modality: PSMA PET/CT | tracer: 18F | view: axial
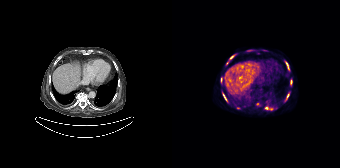
Coordinates are pixels of the whole 340×168 image, on the PET (right) panel. (showing 7 of 9 foci) PSMA-avid tumor lesion bounding boxes (x0,y0,x1,y1): [265,107,273,110], [285,61,289,69], [222,93,227,101], [290,80,292,84], [221,78,222,82]. Small PSMA-avid foci (2 to 4 PET voxels across) near (center x, center y): (288, 95), (231, 57).